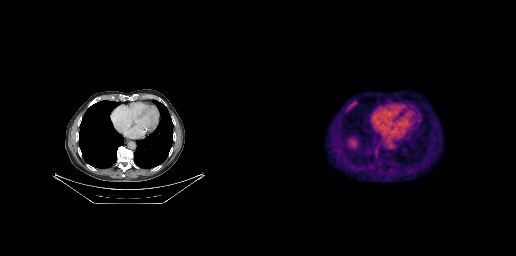
{"modality":"PSMA PET/CT","view":"axial","tracer":"[18F]PSMA-1007","image_size":[516,256],"boxes_on":"pet_panel","coord_format":"x0,y0,x1,y1","lesion_bboxes":[[345,100,357,112]]}